- Paired axial CT (left) and PSMA PET (right), 18F-PSMA tracer
- acquired on Siemens Biograph mCT Flow 20
- slice position z = -424 mm
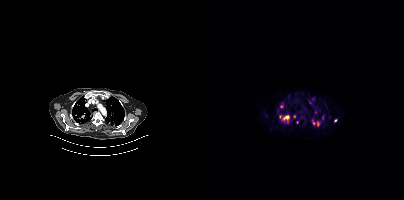
Findings: Coordinates are pixels of the whole 404×200 image, on the PET (right) panel. (showing 8 of 12 foci) PSMA-avid tumor lesion bounding boxes (x1, y1, x2, y2): x1=279 y1=116 x2=288 y2=122 | x1=312 y1=120 x2=320 y2=126. Small PSMA-avid foci (2 to 4 PET voxels across) near (center x, center y): (281, 106) | (315, 112) | (294, 116) | (300, 118) | (335, 120) | (297, 122).